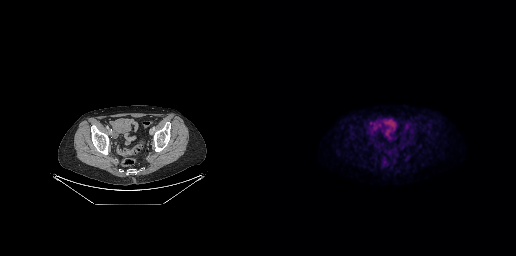
{"image_size":[516,256],"boxes_on":"pet_panel","coord_format":"x0,y0,x1,y1","psma_avid_lesions":false,"modality":"PSMA PET/CT","view":"axial","tracer":"[18F]PSMA-1007"}